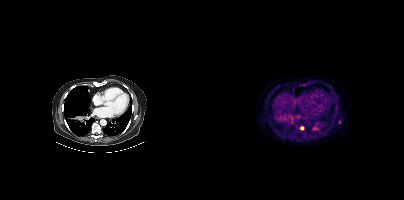
Findings: Coordinates are pixels of the whole 404×200 image, on the PET (right) panel. PSMA-avid tumor lesion bounding box (x1, y1, x2, y2): x1=312 y1=127 x2=316 y2=129. Small PSMA-avid foci (2 to 4 PET voxels across) near (center x, center y): (340, 121); (301, 128).
Technique: Left: CT. Right: PSMA PET, same axial level, 18F tracer.